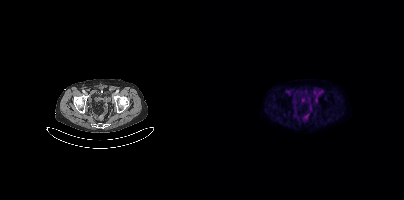
{"modality":"PSMA PET/CT","view":"axial","tracer":"18F","image_size":[404,200],"boxes_on":"pet_panel","coord_format":"x0,y0,x1,y1","psma_avid_lesions":false}